modality: PSMA PET/CT | tracer: [18F]PSMA-1007 | view: axial
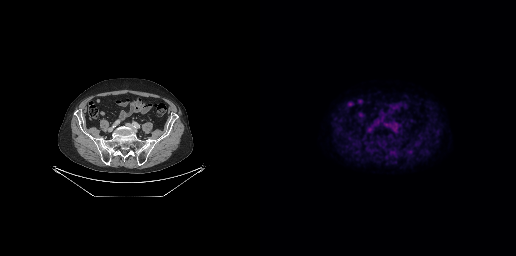
No PSMA-avid tumor lesions on this slice.